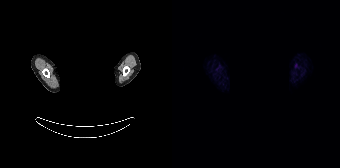
Technique: Left: CT. Right: PSMA PET, same axial level, 68Ga tracer. acquired on Siemens Biograph 64-4R TruePoint. slice 156 of 165.
Note: De-identified by setting a box covering the face to black before release.
Findings: No tumor lesions annotated on this slice.